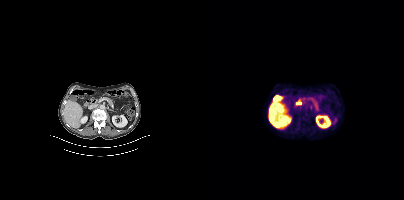
No PSMA-avid tumor lesions on this slice. Two-panel axial: CT | PSMA PET, 18F tracer. Acquired on Siemens Biograph mCT Flow 20.